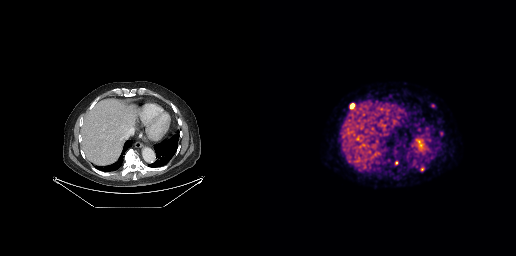
{"modality":"PSMA PET/CT","view":"axial","tracer":"68Ga","image_size":[516,256],"boxes_on":"pet_panel","coord_format":"x0,y0,x1,y1","lesion_bboxes":[[350,103,354,108],[420,167,424,171]],"small_foci_centers":[[396,162]]}